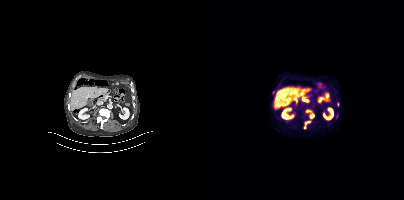
Findings: Coordinates are pixels of the whole 404×200 image, on the PET (right) panel. (showing 2 of 3 foci) PSMA-avid tumor lesion bounding boxes (x1, y1, x2, y2): x1=304 y1=109 x2=314 y2=128 | x1=337 y1=102 x2=339 y2=106.
Technique: Left: CT. Right: PSMA PET, same axial level, [18F]PSMA-1007 tracer. slice position z = -1223 mm. PET matrix 200×200, 4.1 mm in-plane voxel size.